Technique: Two-panel axial: CT | PSMA PET, [18F]PSMA-1007 tracer. acquired on Siemens Biograph mCT Flow 20. slice position z = -482 mm. PET matrix 200×200, 4.1 mm in-plane voxel size.
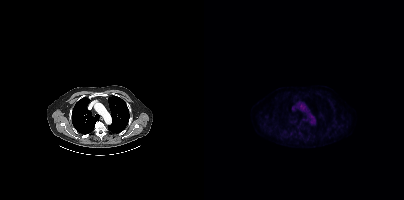
Findings: This slice has no annotated PSMA-avid lesion.